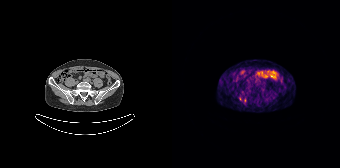
{"modality":"PSMA PET/CT","view":"axial","tracer":"[68Ga]Ga-PSMA-11","image_size":[340,168],"boxes_on":"pet_panel","coord_format":"x0,y0,x1,y1","partial":true,"lesion_bboxes":[],"small_foci_centers":[[244,100]]}